Left: CT. Right: PSMA PET, same axial level, [18F]PSMA-1007 tracer. Acquired on Siemens Biograph mCT Flow 20. PET matrix 200×200, 4.1 mm in-plane voxel size.
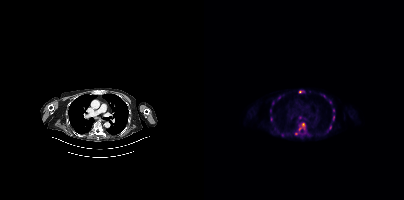
Coordinates are pixels of the whole 404×200 image, on the PET (right) panel. (showing 13 of 15 foci) PSMA-avid tumor lesion bounding boxes (x0, y0)-(x1, y1): (299, 123)-(305, 130); (333, 116)-(334, 120). Small PSMA-avid foci (2 to 4 PET voxels across) near (center x, center y): (300, 117); (282, 134); (279, 97); (273, 102); (330, 127); (300, 91); (333, 110); (296, 133); (324, 96); (271, 119); (308, 134).